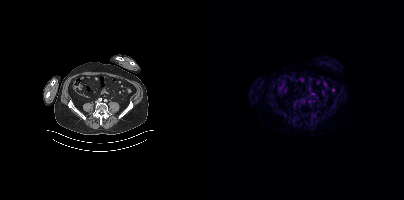
This slice has no annotated PSMA-avid lesion.